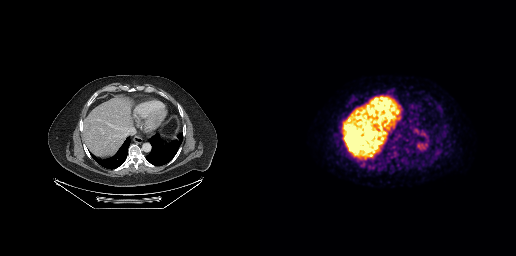
No PSMA-avid tumor lesions on this slice. Two-panel axial: CT | PSMA PET, [18F]PSMA-1007 tracer. Acquired on GE Discovery 690. Slice position z = -328 mm. PET matrix 256×256, 2.7 mm in-plane voxel size.